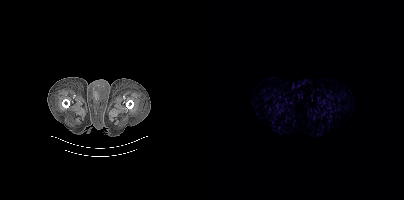
- Paired axial CT (left) and PSMA PET (right), 18F-PSMA tracer
- slice 5 of 344
Findings: No tumor lesions annotated on this slice.